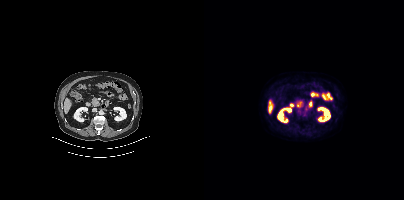
Findings: No tumor lesions annotated on this slice.
Technique: Left: CT. Right: PSMA PET, same axial level, 18F-PSMA tracer.